Technique: Left: CT. Right: PSMA PET, same axial level, 68Ga-PSMA tracer. PET matrix 200×200, 4.1 mm in-plane voxel size.
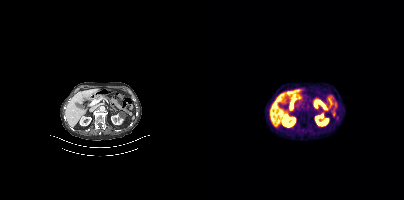
Findings: This slice has no annotated PSMA-avid lesion.